Paired axial CT (left) and PSMA PET (right), 18F-PSMA tracer.
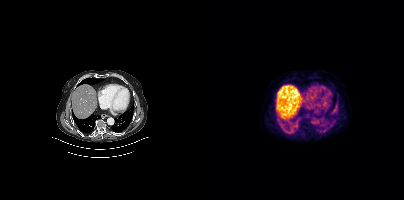
This slice has no annotated PSMA-avid lesion.